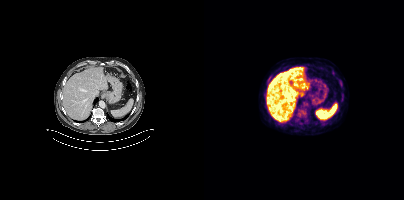
Only PSMA-avid lesion pieces thinner than 2 PET voxels on this slice (not listed). Paired axial CT (left) and PSMA PET (right), 18F tracer. Slice 269 of 454.